Head region blanked for anonymization (face removed). Two-panel axial: CT | PSMA PET, 68Ga-PSMA tracer. Acquired on GE Discovery 690. Slice position z = -230 mm.
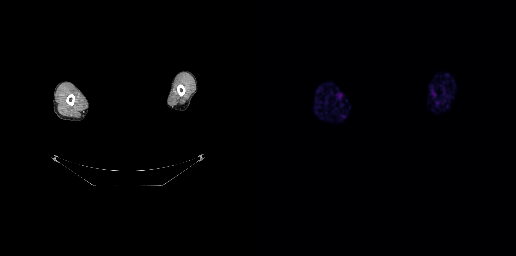
Negative for PSMA-avid disease on this slice.